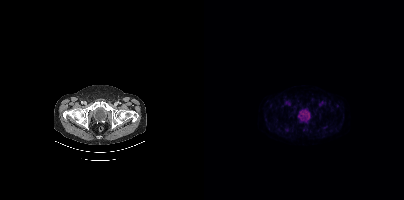
No tumor lesions annotated on this slice.